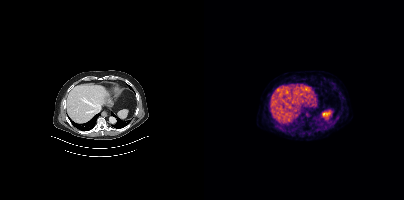
Findings: This slice has no annotated PSMA-avid lesion.
Technique: Two-panel axial: CT | PSMA PET, [68Ga]Ga-PSMA-11 tracer. slice 252 of 403. PET matrix 200×200, 4.1 mm in-plane voxel size.